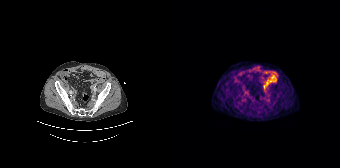
- Paired axial CT (left) and PSMA PET (right), [68Ga]Ga-PSMA-11 tracer
Findings: Negative for PSMA-avid disease on this slice.